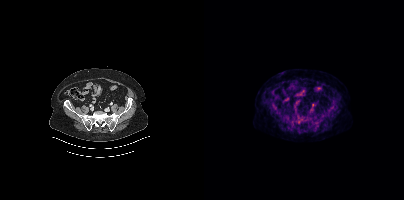
- Paired axial CT (left) and PSMA PET (right), 18F-PSMA tracer
- slice 128 of 438
Findings: No tumor lesions annotated on this slice.